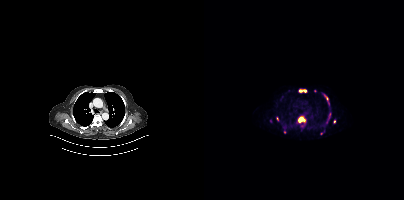
modality: PSMA PET/CT | tracer: [68Ga]Ga-PSMA-11 | view: axial | PET matrix: 200×200
Coordinates are pixels of the whole 404×200 image, on the PET (right) panel. PSMA-avid tumor lesion bounding boxes (x0,y0,x1,y1): [297,117,305,127], [327,114,331,119], [323,94,328,100], [299,90,306,92]. Small PSMA-avid foci (2 to 4 PET voxels across) near (center x, center y): (334, 121), (277, 119), (326, 122), (284, 131).